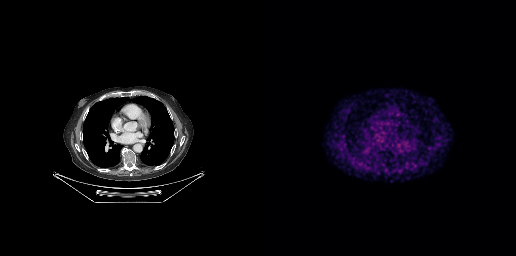
Technique: Left: CT. Right: PSMA PET, same axial level, 68Ga-PSMA tracer. acquired on GE Discovery 690. slice 182 of 263. PET matrix 256×256, 2.7 mm in-plane voxel size.
Findings: No tumor lesions annotated on this slice.